- Paired axial CT (left) and PSMA PET (right), [18F]PSMA-1007 tracer
- slice 348 of 411
- PET matrix 200×200, 4.1 mm in-plane voxel size
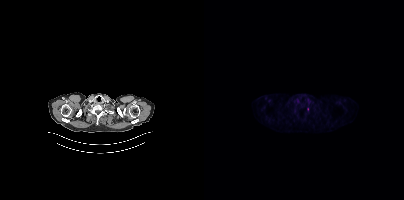
Findings: Only PSMA-avid lesion pieces thinner than 2 PET voxels on this slice (not listed).